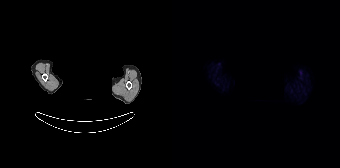
This slice has no annotated PSMA-avid lesion. Left: CT. Right: PSMA PET, same axial level, 18F tracer. Slice position z = -991 mm. The face region was removed for patient privacy by blanking a rectangle over the head.